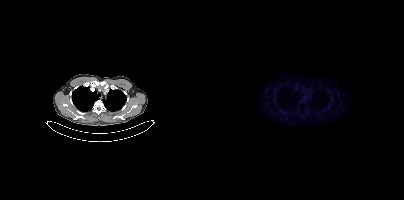
No PSMA-avid tumor lesions on this slice.